Technique: Paired axial CT (left) and PSMA PET (right), [18F]PSMA-1007 tracer. slice position z = -752 mm. PET matrix 200×200, 4.1 mm in-plane voxel size.
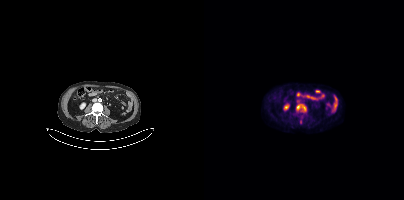
Findings: Coordinates are pixels of the whole 404×200 image, on the PET (right) panel. PSMA-avid tumor lesion bounding box (x0, y0)-(x1, y1): (296, 104)-(306, 111).